modality: PSMA PET/CT | tracer: [18F]PSMA-1007 | view: axial
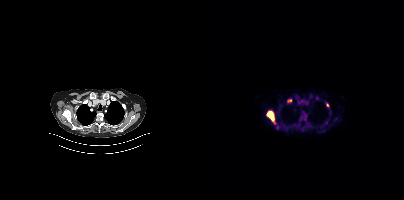
Coordinates are pixels of the whole 404×200 image, on the PET (right) panel. PSMA-avid tumor lesion bounding boxes (x1, y1, x2, y2): x1=267 y1=111 x2=276 y2=124; x1=301 y1=113 x2=306 y2=119; x1=287 y1=99 x2=291 y2=102; x1=326 y1=103 x2=329 y2=107. Small PSMA-avid foci (2 to 4 PET voxels across) near (center x, center y): (277, 127); (326, 122).